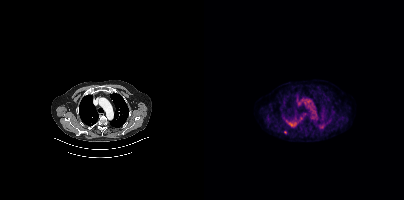
Coordinates are pixels of the whole 404×200 image, on the PET (right) panel. Small PSMA-avid focus (2 to 4 PET voxels across) near (center x, center y): (285, 132).